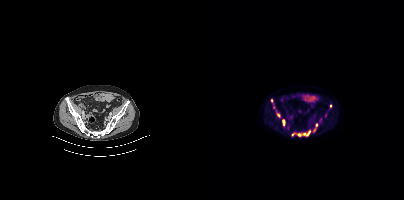
Technique: Two-panel axial: CT | PSMA PET, 18F-PSMA tracer.
Findings: Coordinates are pixels of the whole 404×200 image, on the PET (right) panel. (showing 7 of 9 foci) PSMA-avid tumor lesion bounding boxes (x0,y0,x1,y1): [291,130,310,136] [276,111,280,117] [282,119,285,125]. Small PSMA-avid foci (2 to 4 PET voxels across) near (center x, center y): (316, 124) (330, 105) (271, 100) (314, 130).